- Paired axial CT (left) and PSMA PET (right), 18F tracer
- acquired on Siemens Biograph mCT Flow 20
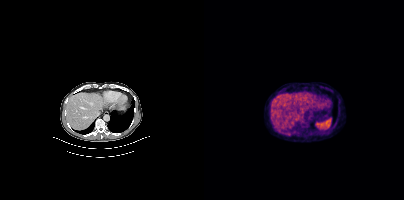
Findings: Coordinates are pixels of the whole 404×200 image, on the PET (right) panel. PSMA-avid tumor lesion bounding box (x1, y1, x2, y2): x1=299 y1=116 x2=303 y2=120. Small PSMA-avid focus (2 to 4 PET voxels across) near (center x, center y): (307, 123).